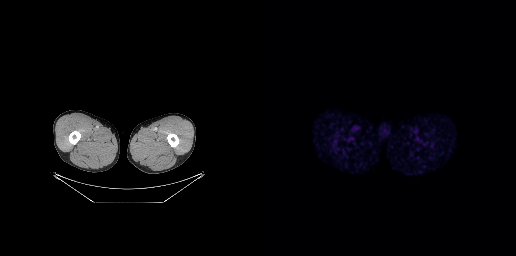
Negative for PSMA-avid disease on this slice. Paired axial CT (left) and PSMA PET (right), 18F tracer. Slice 27 of 299.